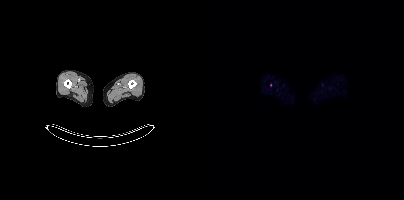
Coordinates are pixels of the whole 404×200 image, on the PET (right) panel. Small PSMA-avid focus (2 to 4 PET voxels across) near (center x, center y): (270, 84).
modality: PSMA PET/CT | tracer: [18F]PSMA-1007 | view: axial | PET matrix: 200×200